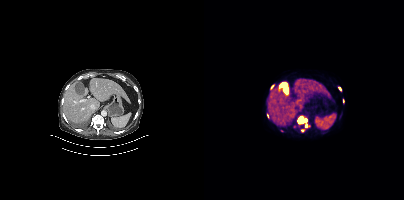
Coordinates are pixels of the whole 404×200 image, on the PET (right) panel. (showing 6 of 7 foci) PSMA-avid tumor lesion bounding boxes (x1, y1, x2, y2): x1=297 y1=116 x2=309 y2=127 | x1=338 y1=87 x2=341 y2=91. Small PSMA-avid foci (2 to 4 PET voxels across) near (center x, center y): (302, 130) | (272, 86) | (267, 115) | (343, 100).